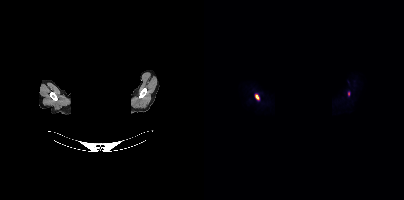
{"image_size":[404,200],"boxes_on":"pet_panel","coord_format":"x0,y0,x1,y1","lesion_bboxes":[[255,94,259,99]],"small_foci_centers":[[348,93]],"modality":"PSMA PET/CT","view":"axial","tracer":"18F-PSMA","redaction":"head region blanked (face removed)"}